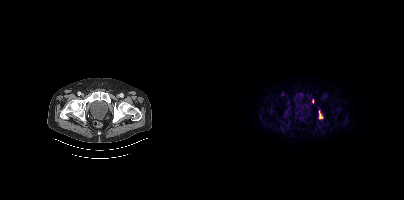
modality: PSMA PET/CT | tracer: [18F]PSMA-1007 | view: axial
Coordinates are pixels of the whole 404×200 image, on the PET (right) panel. PSMA-avid tumor lesion bounding boxes (x0, y0)-(x1, y1): (319, 110)-(323, 119); (312, 99)-(313, 103).